Paired axial CT (left) and PSMA PET (right), 18F-PSMA tracer.
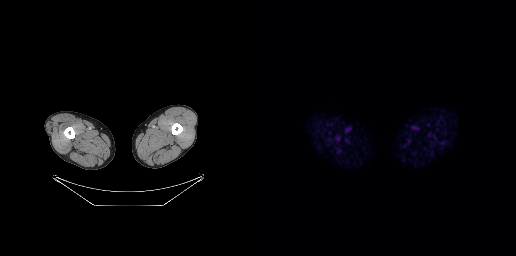
No tumor lesions annotated on this slice.